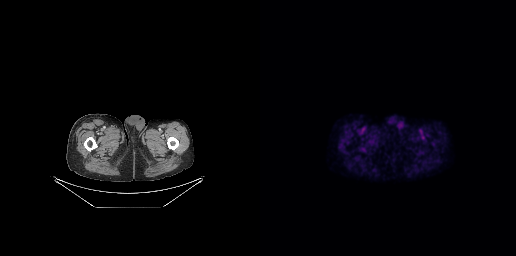
{"modality":"PSMA PET/CT","view":"axial","tracer":"[18F]PSMA-1007","image_size":[516,256],"boxes_on":"pet_panel","coord_format":"x0,y0,x1,y1","psma_avid_lesions":false}